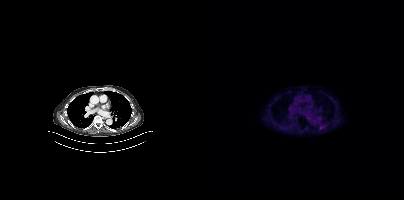
Coordinates are pixels of the whole 404×200 image, on the PET (right) panel. Small PSMA-avid focus (2 to 4 PET voxels across) near (center x, center y): (320, 127). Paired axial CT (left) and PSMA PET (right), 18F tracer. Acquired on Siemens Biograph mCT Flow 20. Slice 276 of 389. PET matrix 200×200, 4.1 mm in-plane voxel size.